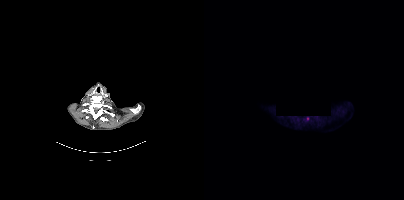
Any black rectangle here is a de-identification mask.
Coordinates are pixels of the whole 404×200 image, on the PET (right) panel. Small PSMA-avid focus (2 to 4 PET voxels across) near (center x, center y): (307, 118).